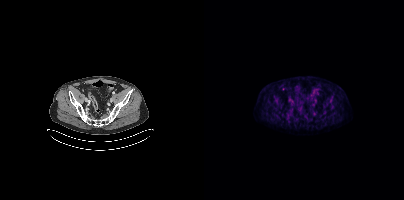
{"modality":"PSMA PET/CT","view":"axial","tracer":"18F","image_size":[404,200],"boxes_on":"pet_panel","coord_format":"x0,y0,x1,y1","lesion_bboxes":[],"small_foci_centers":[[283,89]]}